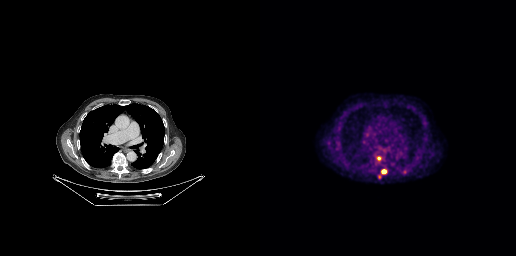
Two-panel axial: CT | PSMA PET, [18F]PSMA-1007 tracer. Acquired on GE Discovery 690. Slice position z = -375 mm.
Coordinates are pixels of the whole 516×256 image, on the PET (right) panel. PSMA-avid tumor lesion bounding boxes:
| # | x0 | y0 | x1 | y1 |
|---|---|---|---|---|
| 1 | 381 | 169 | 387 | 174 |
| 2 | 376 | 157 | 381 | 164 |
| 3 | 401 | 170 | 405 | 173 |
Small PSMA-avid focus (2 to 4 PET voxels across) near (center x, center y): (379, 176).